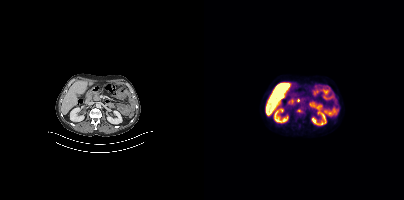
Coordinates are pixels of the whole 404×200 image, on the PET (right) panel. PSMA-avid tumor lesion bounding box (x1, y1, x2, y2): x1=297 y1=109 x2=302 y2=112.